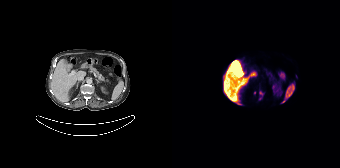
Coordinates are pixels of the whole 340×168 image, on the PET (right) panel. PSMA-avid tumor lesion bounding box (x0,y0,x1,y1): [259,91,263,95]. Small PSMA-avid foci (2 to 4 PET voxels across) near (center x, center y): (254, 92), (260, 98).